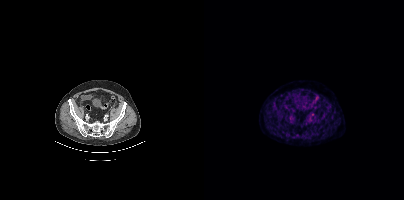
No PSMA-avid tumor lesions on this slice. Two-panel axial: CT | PSMA PET, 18F-PSMA tracer. Acquired on Siemens Biograph mCT Flow 20. Slice position z = -352 mm.